Two-panel axial: CT | PSMA PET, [18F]PSMA-1007 tracer. Slice position z = -1030 mm.
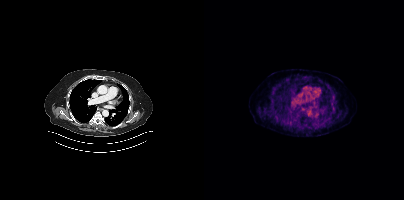
This slice has no annotated PSMA-avid lesion.